Paired axial CT (left) and PSMA PET (right), 18F tracer. Acquired on Siemens Biograph mCT Flow 20. Slice position z = -988 mm.
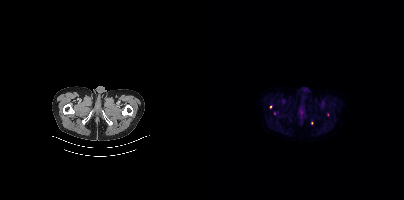
Coordinates are pixels of the whole 404×200 image, on the PET (right) panel. (showing 2 of 3 foci) Small PSMA-avid foci (2 to 4 PET voxels across) near (center x, center y): (312, 123) (270, 107).